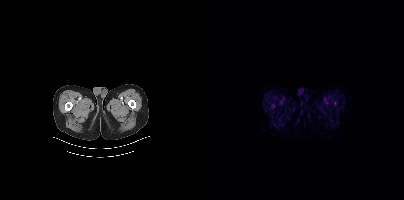
{"modality":"PSMA PET/CT","view":"axial","tracer":"[18F]PSMA-1007","image_size":[404,200],"boxes_on":"pet_panel","coord_format":"x0,y0,x1,y1","psma_avid_lesions":false}